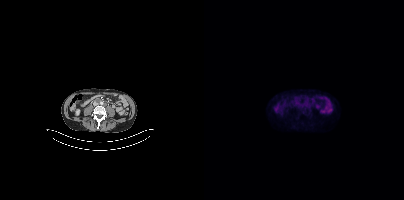
{"modality":"PSMA PET/CT","view":"axial","tracer":"18F-PSMA","image_size":[404,200],"boxes_on":"pet_panel","coord_format":"x0,y0,x1,y1","psma_avid_lesions":false}